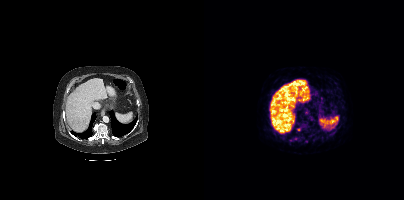
modality: PSMA PET/CT | tracer: 68Ga | view: axial | PET matrix: 200×200
Coordinates are pixels of the whole 404×200 image, on the PET (right) panel. Small PSMA-avid focus (2 to 4 PET voxels across) near (center x, center y): (298, 129).